modality: PSMA PET/CT | tracer: 18F | view: axial | PET matrix: 200×200
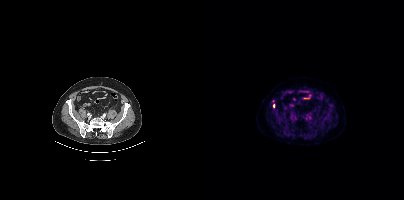
Coordinates are pixels of the whole 404×200 image, on the PET (right) panel. Small PSMA-avid foci (2 to 4 PET voxels across) near (center x, center y): (273, 106) (309, 117).